Two-panel axial: CT | PSMA PET, 18F tracer. PET matrix 200×200, 4.1 mm in-plane voxel size.
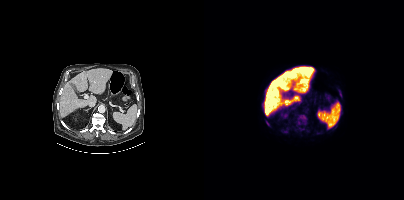
Coordinates are pixels of the whole 404×200 image, on the PET (right) panel. PSMA-avid tumor lesion bounding boxes (partial; 2 more foci not listed):
| # | x0 | y0 | x1 | y1 |
|---|---|---|---|---|
| 1 | 298 | 115 | 306 | 124 |
Small PSMA-avid foci (2 to 4 PET voxels across) near (center x, center y): (299, 122); (268, 125); (266, 121); (266, 116).